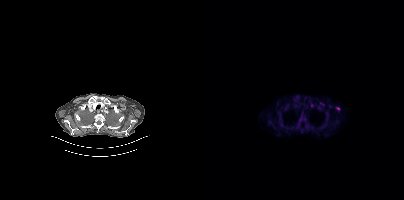
{"modality":"PSMA PET/CT","view":"axial","tracer":"[18F]PSMA-1007","image_size":[404,200],"boxes_on":"pet_panel","coord_format":"x0,y0,x1,y1","lesion_bboxes":[],"small_foci_centers":[[304,119],[312,105],[323,104],[338,108]]}